Left: CT. Right: PSMA PET, same axial level, 18F tracer. Acquired on Siemens Biograph mCT Flow 20. Slice 8 of 403.
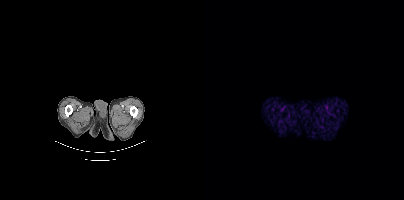
No tumor lesions annotated on this slice.